Paired axial CT (left) and PSMA PET (right), 18F-PSMA tracer. Slice position z = -1108 mm.
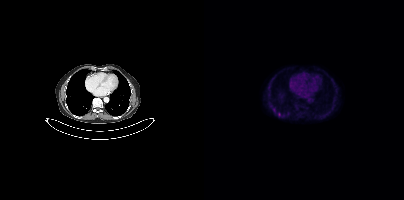
Only PSMA-avid lesion pieces thinner than 2 PET voxels on this slice (not listed).